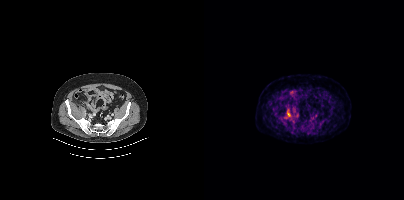
Coordinates are pixels of the whole 404×200 image, on the PET (right) panel. PSMA-avid tumor lesion bounding box (x0,y0,x1,y1): [285,109,290,117].